- an anonymization step blacked out a rectangle over the head in this scan
- Left: CT. Right: PSMA PET, same axial level, 18F-PSMA tracer
- acquired on Siemens Biograph mCT Flow 20
- slice position z = -818 mm
- PET matrix 200×200, 4.1 mm in-plane voxel size
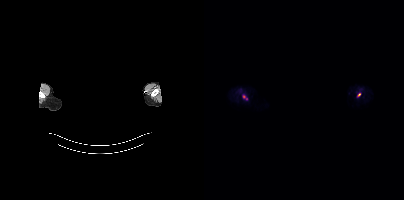
Findings: Coordinates are pixels of the whole 404×200 image, on the PET (right) panel. Small PSMA-avid foci (2 to 4 PET voxels across) near (center x, center y): (359, 94); (243, 96).